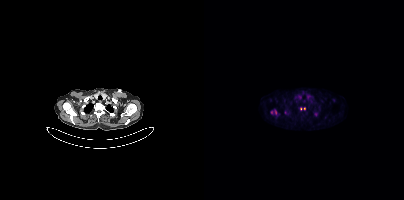
modality: PSMA PET/CT | tracer: 18F-PSMA | view: axial
Coordinates are pixels of the whole 404×200 image, on the PET (right) panel. (showing 3 of 4 foci) PSMA-avid tumor lesion bounding box (x0,y0,x1,y1): [275,110,276,114]. Small PSMA-avid foci (2 to 4 PET voxels across) near (center x, center y): (271, 111), (304, 108).